Technique: Two-panel axial: CT | PSMA PET, 18F-PSMA tracer. acquired on Siemens Biograph mCT Flow 20.
Note: Head region blanked for anonymization (face removed).
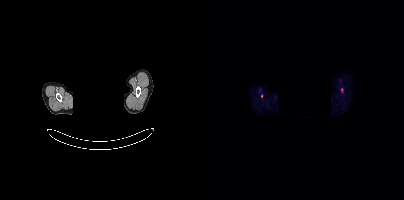
Findings: Coordinates are pixels of the whole 404×200 image, on the PET (right) panel. Small PSMA-avid foci (2 to 4 PET voxels across) near (center x, center y): (261, 96); (341, 90).